Two-panel axial: CT | PSMA PET, [18F]PSMA-1007 tracer. Slice 258 of 263. PET matrix 256×256, 2.7 mm in-plane voxel size. The head region is masked for de-identification.
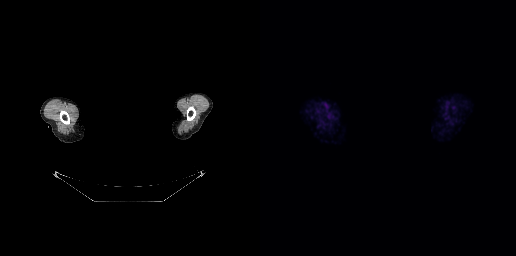
No tumor lesions annotated on this slice.